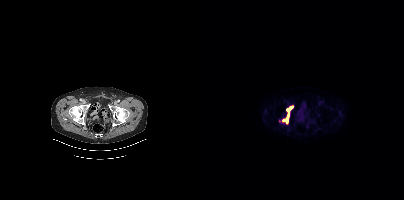
Findings: Coordinates are pixels of the whole 404×200 image, on the PET (right) panel. PSMA-avid tumor lesion bounding box (x0,y0,x1,y1): [283,106,293,122]. Small PSMA-avid focus (2 to 4 PET voxels across) near (center x, center y): (280, 121).
- Two-panel axial: CT | PSMA PET, [18F]PSMA-1007 tracer
- acquired on Siemens Biograph mCT Flow 20
- PET matrix 200×200, 4.1 mm in-plane voxel size